Technique: Two-panel axial: CT | PSMA PET, 18F tracer. acquired on Siemens Biograph mCT Flow 20. PET matrix 200×200, 4.1 mm in-plane voxel size.
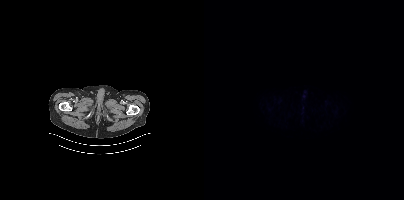
Findings: This slice has no annotated PSMA-avid lesion.